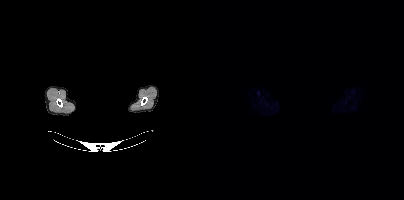
Facial anatomy redacted by setting a rectangular region of the head to black. Left: CT. Right: PSMA PET, same axial level, [18F]PSMA-1007 tracer. Acquired on Siemens Biograph mCT Flow 20. PET matrix 200×200, 4.1 mm in-plane voxel size. This slice has no annotated PSMA-avid lesion.